Two-panel axial: CT | PSMA PET, 18F-PSMA tracer. PET matrix 200×200, 4.1 mm in-plane voxel size.
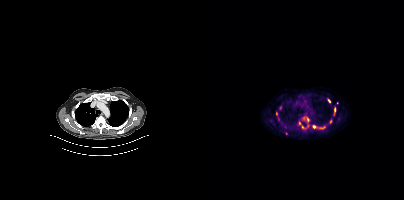
Coordinates are pixels of the whole 404×200 image, on the PET (right) panel. (showing 11 of 12 foci) PSMA-avid tumor lesion bounding boxes (x0, y0)-(x1, y1): (303, 117)-(309, 121) | (312, 125)-(317, 128) | (334, 107)-(335, 112) | (319, 127)-(324, 128). Small PSMA-avid foci (2 to 4 PET voxels across) near (center x, center y): (303, 127) | (329, 100) | (299, 123) | (276, 113) | (330, 121) | (337, 102) | (307, 125).